Technique: Two-panel axial: CT | PSMA PET, 18F tracer.
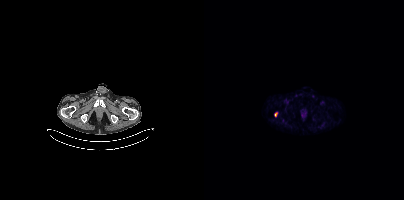
Findings: Coordinates are pixels of the whole 404×200 image, on the PET (right) panel. PSMA-avid tumor lesion bounding box (x1, y1, x2, y2): x1=274 y1=112 x2=277 y2=116.